Paired axial CT (left) and PSMA PET (right), [18F]PSMA-1007 tracer. Slice position z = -910 mm.
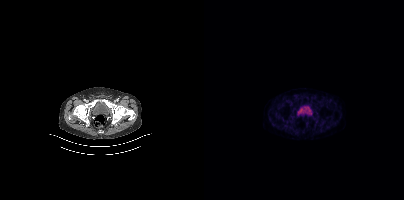
This slice has no annotated PSMA-avid lesion.